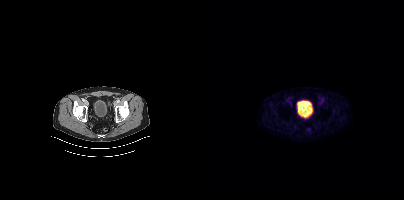
modality: PSMA PET/CT | tracer: 68Ga-PSMA | view: axial | PET matrix: 200×200
Coordinates are pixels of the whole 404×200 image, on the PET (right) panel. Small PSMA-avid focus (2 to 4 PET voxels across) near (center x, center y): (322, 99).